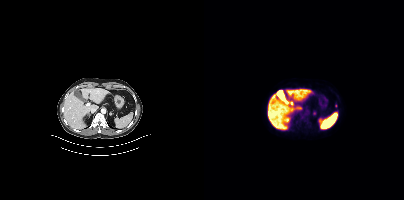
Paired axial CT (left) and PSMA PET (right), 18F tracer. Slice 234 of 425. Only PSMA-avid lesion pieces thinner than 2 PET voxels on this slice (not listed).